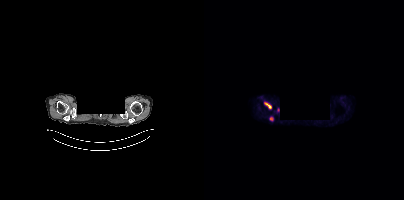
{"modality":"PSMA PET/CT","view":"axial","tracer":"[18F]PSMA-1007","image_size":[404,200],"boxes_on":"pet_panel","coord_format":"x0,y0,x1,y1","lesion_bboxes":[[264,102,272,109],[269,117,273,120]],"small_foci_centers":[[278,109]],"de-identification":"face masked with black rectangle"}